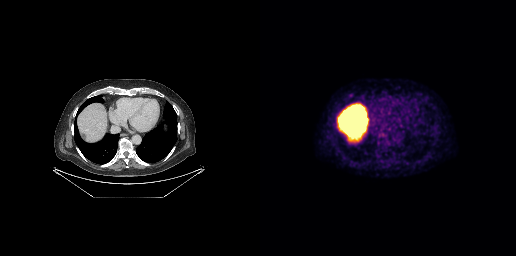
Coordinates are pixels of the whole 516×256 image, on the PET (right) panel. Small PSMA-avid focus (2 to 4 PET voxels across) near (center x, center y): (349, 95). Paired axial CT (left) and PSMA PET (right), 18F tracer. PET matrix 256×256, 2.7 mm in-plane voxel size.